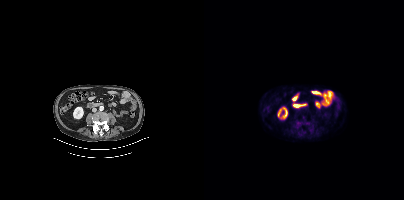
This slice has no annotated PSMA-avid lesion. Two-panel axial: CT | PSMA PET, [18F]PSMA-1007 tracer. Acquired on Siemens Biograph mCT Flow 20.